- Left: CT. Right: PSMA PET, same axial level, 18F tracer
- slice position z = -569 mm
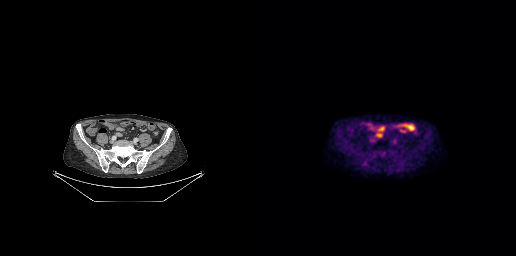
Findings: No tumor lesions annotated on this slice.